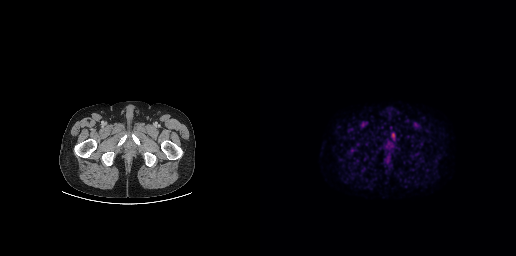
Two-panel axial: CT | PSMA PET, 18F tracer. Acquired on GE Discovery 690. Slice 33 of 263. PET matrix 256×256, 2.7 mm in-plane voxel size. Only PSMA-avid lesion pieces thinner than 2 PET voxels on this slice (not listed).